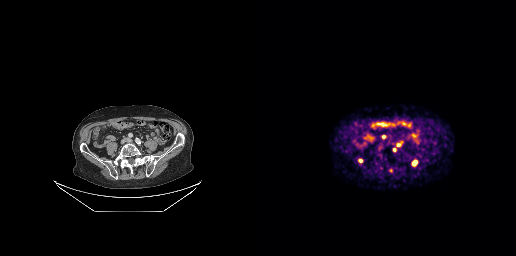
{"modality":"PSMA PET/CT","view":"axial","tracer":"68Ga-PSMA","image_size":[516,256],"boxes_on":"pet_panel","coord_format":"x0,y0,x1,y1","lesion_bboxes":[[412,160,417,165],[396,141,402,146],[389,168,392,172],[358,159,362,162]],"small_foci_centers":[[383,136],[394,149]]}